Two-panel axial: CT | PSMA PET, [68Ga]Ga-PSMA-11 tracer. Slice position z = -1520 mm. PET matrix 200×200, 4.1 mm in-plane voxel size.
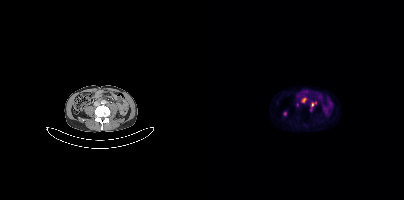
Coordinates are pixels of the whole 404×200 image, on the PET (right) panel. PSMA-avid tumor lesion bounding box (x1, y1, x2, y2): x1=302 y1=98 x2=305 y2=102. Small PSMA-avid foci (2 to 4 PET voxels across) near (center x, center y): (312, 104) / (315, 102).